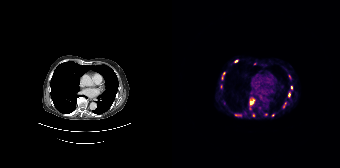
Coordinates are pixels of the whole 340×168 image, on the PET (right) panel. PSMA-avid tumor lesion bounding boxes (partial; 5 more foci not listed):
| # | x0 | y0 | x1 | y1 |
|---|---|---|---|---|
| 1 | 250 | 99 | 254 | 105 |
| 2 | 235 | 114 | 240 | 115 |
| 3 | 283 | 103 | 286 | 107 |
Small PSMA-avid foci (2 to 4 PET voxels across) near (center x, center y): (289, 94); (236, 61); (253, 115); (291, 87); (254, 63); (272, 114).
Two-panel axial: CT | PSMA PET, [68Ga]Ga-PSMA-11 tracer. Slice position z = -1172 mm. PET matrix 168×168, 4.1 mm in-plane voxel size.